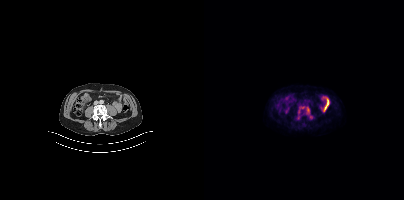
Only PSMA-avid lesion pieces thinner than 2 PET voxels on this slice (not listed).